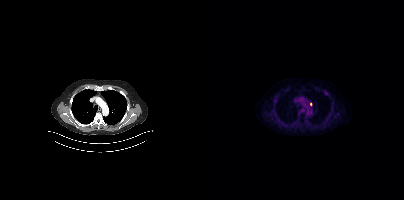
Left: CT. Right: PSMA PET, same axial level, 18F-PSMA tracer. PET matrix 200×200, 4.1 mm in-plane voxel size. Coordinates are pixels of the whole 404×200 image, on the PET (right) panel. Small PSMA-avid focus (2 to 4 PET voxels across) near (center x, center y): (310, 104).